modality: PSMA PET/CT | tracer: 18F-PSMA | view: axial
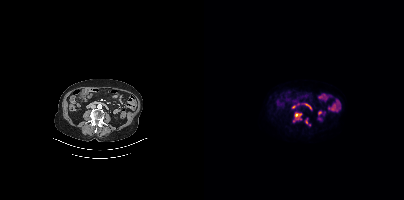
Coordinates are pixels of the whole 404×200 image, on the PET (right) panel. PSMA-avid tumor lesion bounding boxes (x0,y0,x1,y1): [293,112,302,122]; [305,118,307,123]. Small PSMA-avid focus (2 to 4 PET voxels across) near (center x, center y): (309, 124).